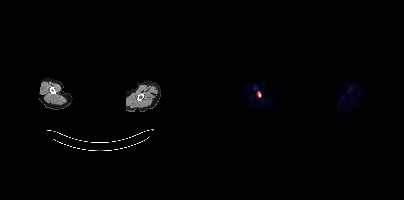
modality: PSMA PET/CT | tracer: 18F-PSMA | view: axial | de-identification: privacy mask over head
Coordinates are pixels of the whole 404×200 image, on the PET (right) panel. PSMA-avid tumor lesion bounding box (x0, y0)-(x1, y1): (257, 91)-(261, 97).